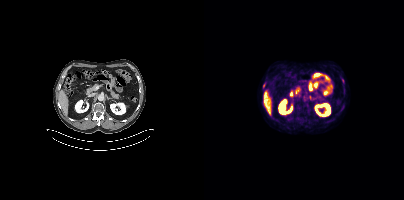
- Two-panel axial: CT | PSMA PET, 18F-PSMA tracer
- slice 236 of 454
Findings: Coordinates are pixels of the whole 404×200 image, on the PET (right) panel. Small PSMA-avid focus (2 to 4 PET voxels across) near (center x, center y): (343, 80).